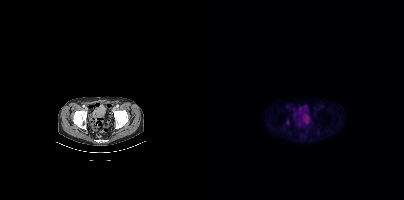
Coordinates are pixels of the whole 404×200 image, on the PET (right) panel. Small PSMA-avid focus (2 to 4 PET voxels across) near (center x, center y): (287, 122). Left: CT. Right: PSMA PET, same axial level, 18F tracer. Slice 81 of 435.